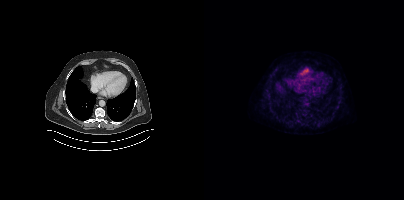
Technique: Two-panel axial: CT | PSMA PET, [18F]PSMA-1007 tracer. PET matrix 200×200, 4.1 mm in-plane voxel size.
Findings: No tumor lesions annotated on this slice.